Left: CT. Right: PSMA PET, same axial level, 68Ga tracer. Acquired on Siemens Biograph 64-4R TruePoint. Slice 61 of 195. PET matrix 168×168, 4.1 mm in-plane voxel size.
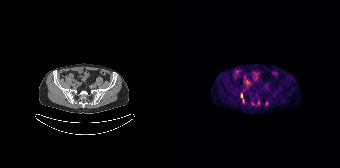
Coordinates are pixels of the whole 340×168 image, on the PET (right) panel. (showing 4 of 5 foci) Small PSMA-avid foci (2 to 4 PET voxels across) near (center x, center y): (241, 95); (258, 102); (266, 103); (252, 103).